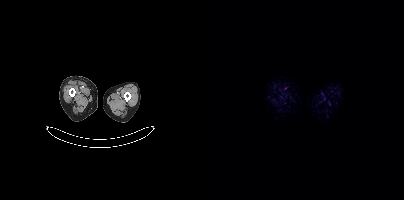
Left: CT. Right: PSMA PET, same axial level, 18F-PSMA tracer. Acquired on Siemens Biograph mCT Flow 20. PET matrix 200×200, 4.1 mm in-plane voxel size. Negative for PSMA-avid disease on this slice.